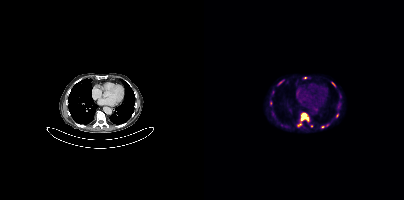
Coordinates are pixels of the whole 404×200 image, on the PET (right) panel. (showing 8 of 9 foci) PSMA-avid tumor lesion bounding boxes (x0, y0)-(x1, y1): (301, 113)-(309, 121) | (297, 123)-(301, 126) | (331, 82)-(335, 86) | (279, 80)-(283, 84). Small PSMA-avid foci (2 to 4 PET voxels across) near (center x, center y): (337, 115) | (322, 127) | (305, 77) | (311, 125).
modality: PSMA PET/CT | tracer: [18F]PSMA-1007 | view: axial